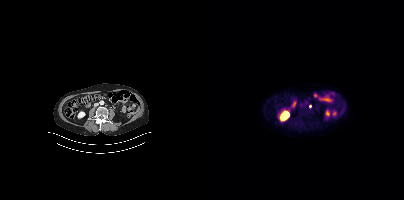
- Two-panel axial: CT | PSMA PET, 18F-PSMA tracer
Findings: Only PSMA-avid lesion pieces thinner than 2 PET voxels on this slice (not listed).